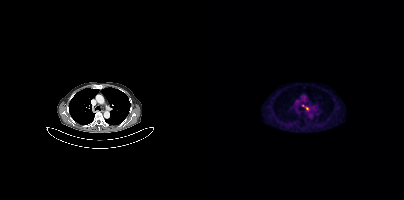
Findings: Coordinates are pixels of the whole 404×200 image, on the PET (right) panel. PSMA-avid tumor lesion bounding box (x1, y1, x2, y2): x1=302 y1=105 x2=309 y2=110.
- Paired axial CT (left) and PSMA PET (right), [18F]PSMA-1007 tracer
- PET matrix 200×200, 4.1 mm in-plane voxel size